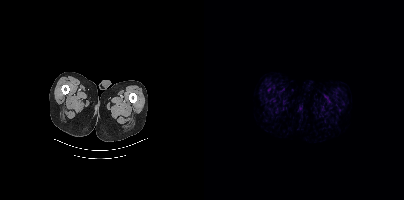
- Paired axial CT (left) and PSMA PET (right), 18F-PSMA tracer
- slice position z = -986 mm
- PET matrix 200×200, 4.1 mm in-plane voxel size
Findings: This slice has no annotated PSMA-avid lesion.